- a rectangular block over the head has been blanked out for de-identification
- Paired axial CT (left) and PSMA PET (right), 68Ga tracer
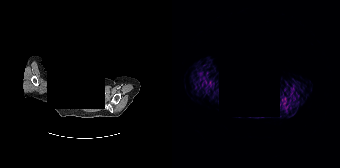
Findings: No tumor lesions annotated on this slice.